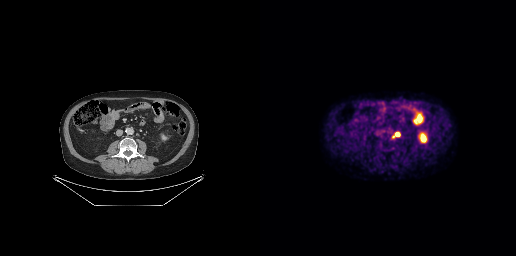
Paired axial CT (left) and PSMA PET (right), 18F-PSMA tracer. Coordinates are pixels of the whole 516×256 image, on the PET (right) panel. PSMA-avid tumor lesion bounding box (x1, y1, x2, y2): x1=392 y1=132 x2=399 y2=138.